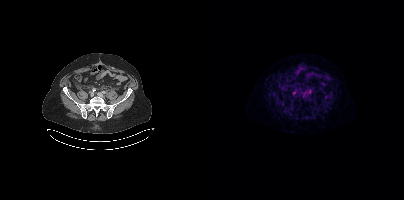
Coordinates are pixels of the whole 404×200 image, on the PET (right) panel. PSMA-avid tumor lesion bounding box (x0,y0,x1,y1): [303,96,307,100].